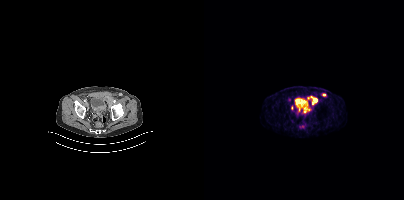
Two-panel axial: CT | PSMA PET, [68Ga]Ga-PSMA-11 tracer. Slice position z = -1392 mm.
Coordinates are pixels of the whole 404×200 image, on the PET (right) panel. PSMA-avid tumor lesion bounding boxes (partial; 1 more focus not listed):
| # | x0 | y0 | x1 | y1 |
|---|---|---|---|---|
| 1 | 310 | 96 | 317 | 104 |
| 2 | 304 | 108 | 310 | 112 |
Small PSMA-avid foci (2 to 4 PET voxels across) near (center x, center y): (324, 95); (299, 110); (291, 107).